- Two-panel axial: CT | PSMA PET, [18F]PSMA-1007 tracer
- acquired on Siemens Biograph mCT Flow 20
- slice 210 of 438
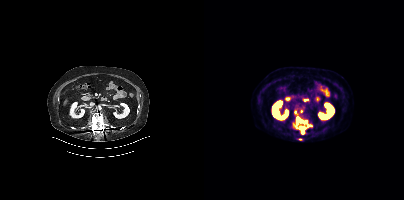
Findings: Coordinates are pixels of the whole 404×200 image, on the PET (right) panel. (showing 5 of 6 foci) PSMA-avid tumor lesion bounding boxes (x0, y0)-(x1, y1): (295, 123)-(311, 129); (297, 117)-(306, 122). Small PSMA-avid foci (2 to 4 PET voxels across) near (center x, center y): (301, 110); (295, 111); (302, 131).